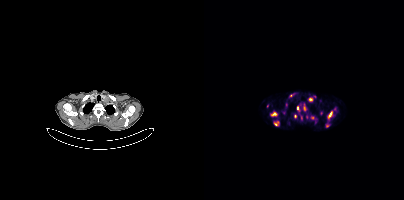
- Paired axial CT (left) and PSMA PET (right), 68Ga-PSMA tracer
- acquired on Siemens Biograph mCT Flow 20
- slice 319 of 393
Findings: Coordinates are pixels of the whole 404×200 image, on the PET (right) panel. (showing 14 of 17 foci) PSMA-avid tumor lesion bounding boxes (x0, y0)-(x1, y1): (328, 111)-(332, 118); (271, 112)-(277, 116); (274, 121)-(278, 125); (309, 97)-(312, 101). Small PSMA-avid foci (2 to 4 PET voxels across) near (center x, center y): (312, 117); (301, 117); (297, 108); (327, 125); (291, 95); (267, 106); (295, 115); (286, 103); (283, 112); (306, 116).